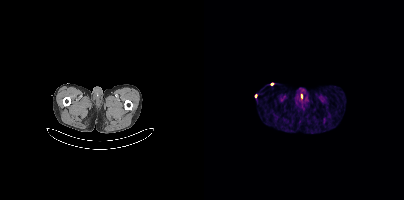
No PSMA-avid tumor lesions on this slice.